Left: CT. Right: PSMA PET, same axial level, 18F-PSMA tracer. Slice position z = -932 mm.
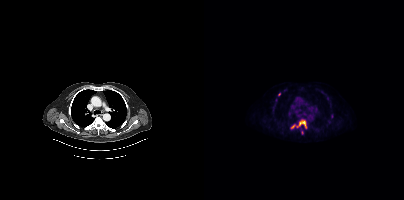
Coordinates are pixels of the whole 404×200 image, on the PET (right) panel. PSMA-avid tumor lesion bounding boxes:
| # | x0 | y0 | x1 | y1 |
|---|---|---|---|---|
| 1 | 291 | 120 | 306 | 128 |
Small PSMA-avid foci (2 to 4 PET voxels across) near (center x, center y): (302, 132); (279, 94); (285, 90).